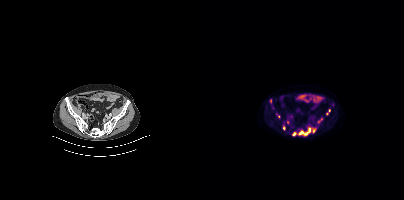
Findings: Coordinates are pixels of the whole 404×200 image, on the PET (right) panel. (showing 7 of 9 foci) PSMA-avid tumor lesion bounding boxes (x0,y0,x1,y1): [292,127,310,135]; [318,118,322,123]. Small PSMA-avid foci (2 to 4 PET voxels across) near (center x, center y): (314, 130); (278, 116); (329, 110); (327, 113); (283, 127).
Technique: Left: CT. Right: PSMA PET, same axial level, 18F-PSMA tracer. acquired on Siemens Biograph mCT Flow 20. slice 112 of 413.